Technique: Paired axial CT (left) and PSMA PET (right), 18F tracer. PET matrix 200×200, 4.1 mm in-plane voxel size.
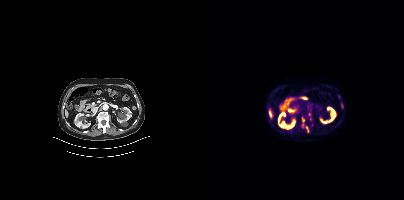
Findings: Coordinates are pixels of the whole 404×200 image, on the PET (right) panel. (showing 5 of 6 foci) PSMA-avid tumor lesion bounding boxes (x0,y0,x1,y1): [301,123,304,128]; [302,117,304,121]; [306,126,308,132]; [341,104,343,108]. Small PSMA-avid focus (2 to 4 PET voxels across) near (center x, center y): (309, 114).